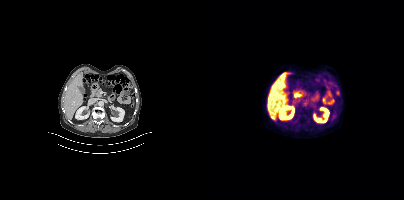
Paired axial CT (left) and PSMA PET (right), 18F-PSMA tracer. Acquired on Siemens Biograph mCT Flow 20. PET matrix 200×200, 4.1 mm in-plane voxel size. No tumor lesions annotated on this slice.